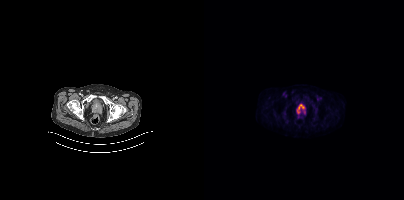
Coordinates are pixels of the whole 404×200 image, on the PET (right) panel. PSMA-avid tumor lesion bounding box (x0, y0)-(x1, y1): (297, 104)-(304, 113).